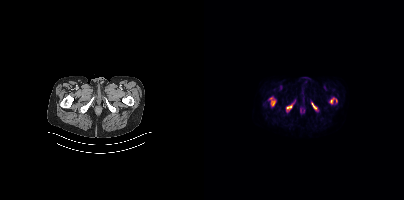
{"modality":"PSMA PET/CT","view":"axial","tracer":"[18F]PSMA-1007","image_size":[404,200],"boxes_on":"pet_panel","coord_format":"x0,y0,x1,y1","partial":true,"lesion_bboxes":[[287,104,292,109],[311,102,316,109],[330,98,334,103],[272,101,274,105]],"small_foci_centers":[[336,100]]}